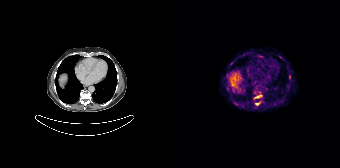
Findings: Coordinates are pixels of the whole 340×168 image, on the PET (right) panel. PSMA-avid tumor lesion bounding boxes (x0,y0,x1,y1): [254,95,261,98] [255,102,260,105] [289,75,290,79]. Small PSMA-avid foci (2 to 4 PET voxels across) near (center x, center y): (235, 103) (231, 63).
- Paired axial CT (left) and PSMA PET (right), 68Ga tracer
- acquired on Siemens Biograph 64-4R TruePoint
- PET matrix 168×168, 4.1 mm in-plane voxel size